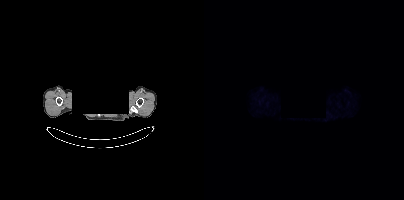
Facial anatomy redacted by setting a rectangular region of the head to black.
Negative for PSMA-avid disease on this slice.